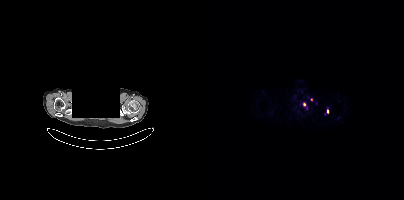
Head region blanked for anonymization (face removed).
Coordinates are pixels of the whole 404×200 image, on the PET (right) panel. (showing 3 of 4 foci) Small PSMA-avid foci (2 to 4 PET voxels across) near (center x, center y): (327, 110) / (304, 104) / (311, 99).